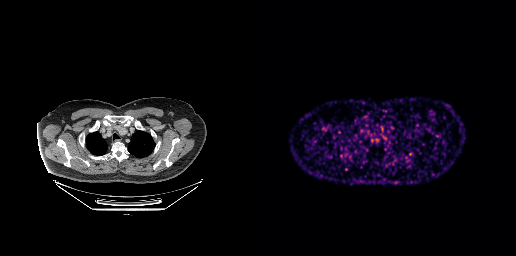
No PSMA-avid tumor lesions on this slice.